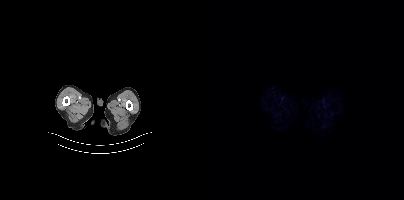
- Paired axial CT (left) and PSMA PET (right), 18F tracer
- slice 12 of 421
- PET matrix 200×200, 4.1 mm in-plane voxel size
Findings: No PSMA-avid tumor lesions on this slice.